- Paired axial CT (left) and PSMA PET (right), 18F-PSMA tracer
- acquired on Siemens Biograph mCT Flow 20
- slice 213 of 444
- PET matrix 200×200, 4.1 mm in-plane voxel size
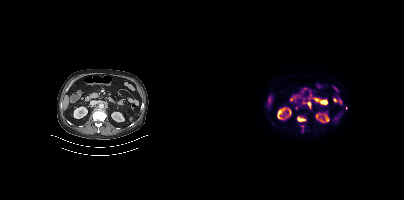
Findings: Coordinates are pixels of the whole 404×200 image, on the PET (right) panel. PSMA-avid tumor lesion bounding box (x1, y1, x2, y2): x1=297 y1=117 x2=305 y2=121. Small PSMA-avid focus (2 to 4 PET voxels across) near (center x, center y): (309, 103).